Paired axial CT (left) and PSMA PET (right), 18F-PSMA tracer. Slice 308 of 373. PET matrix 200×200, 4.1 mm in-plane voxel size.
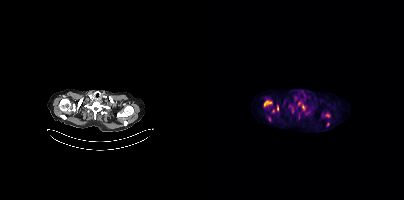
Coordinates are pixels of the whole 404×200 image, on the PET (right) panel. (showing 7 of 8 foci) PSMA-avid tumor lesion bounding boxes (x1, y1, x2, y2): x1=264 y1=100 x2=272 y2=106; x1=302 y1=105 x2=304 y2=109; x1=325 y1=114 x2=329 y2=116; x1=277 y1=105 x2=278 y2=110. Small PSMA-avid foci (2 to 4 PET voxels across) near (center x, center y): (299, 103); (327, 124); (273, 110).